- Paired axial CT (left) and PSMA PET (right), [18F]PSMA-1007 tracer
- slice position z = -391 mm
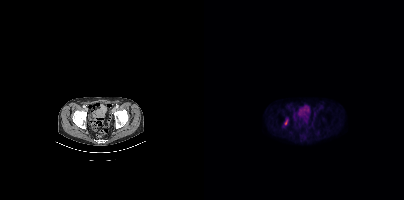
Findings: Coordinates are pixels of the whole 404×200 image, on the PET (right) panel. Small PSMA-avid focus (2 to 4 PET voxels across) near (center x, center y): (286, 122).